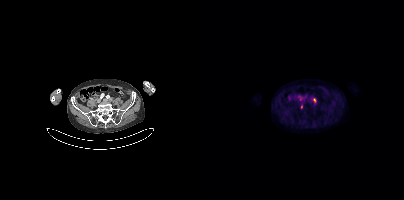
Technique: Paired axial CT (left) and PSMA PET (right), 18F-PSMA tracer.
Findings: Coordinates are pixels of the whole 404×200 image, on the PET (right) panel. (showing 2 of 3 foci) PSMA-avid tumor lesion bounding box (x1, y1, x2, y2): x1=313 y1=98 x2=316 y2=102. Small PSMA-avid focus (2 to 4 PET voxels across) near (center x, center y): (301, 106).